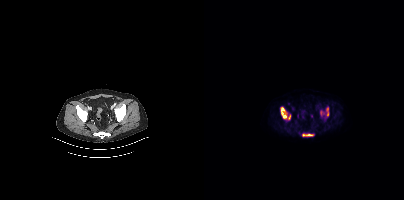
modality: PSMA PET/CT | tracer: 18F-PSMA | view: axial
Coordinates are pixels of the whole 404×200 image, on the PET (right) panel. PSMA-avid tumor lesion bounding boxes (x0, y0)-(x1, y1): (281, 107)-(286, 118) | (303, 134)-(313, 136) | (326, 107)-(328, 116) | (288, 115)-(290, 119). Small PSMA-avid focus (2 to 4 PET voxels across) near (center x, center y): (321, 112).